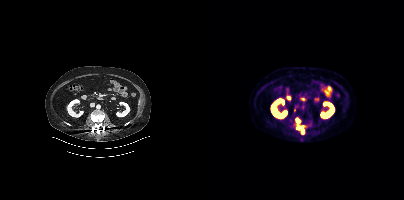
Technique: Left: CT. Right: PSMA PET, same axial level, 18F-PSMA tracer. slice 203 of 438.
Findings: Coordinates are pixels of the whole 404×200 image, on the PET (right) panel. PSMA-avid tumor lesion bounding boxes (x0, y0)-(x1, y1): (297, 123)-(304, 129); (302, 129)-(303, 133). Small PSMA-avid focus (2 to 4 PET voxels across) near (center x, center y): (297, 120).